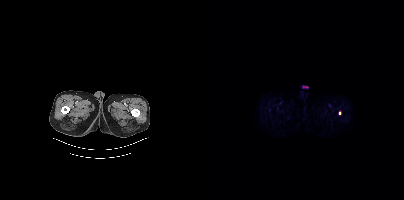
Left: CT. Right: PSMA PET, same axial level, 18F tracer. Coordinates are pixels of the whole 404×200 image, on the PET (right) panel. Small PSMA-avid focus (2 to 4 PET voxels across) near (center x, center y): (339, 113).